Technique: Two-panel axial: CT | PSMA PET, 18F tracer. acquired on Siemens Biograph mCT Flow 20.
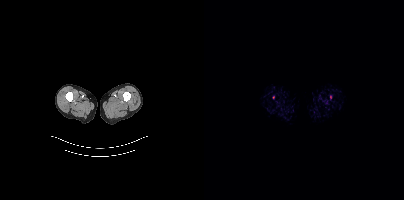
Findings: Coordinates are pixels of the whole 404×200 image, on the PET (right) panel. Small PSMA-avid foci (2 to 4 PET voxels across) near (center x, center y): (273, 97); (330, 97).